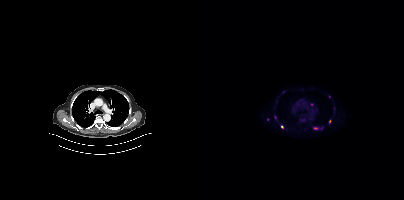
Coordinates are pixels of the whole 404×200 image, on the PET (right) panel. PSMA-avid tumor lesion bounding box (x1, y1, x2, y2): x1=313 y1=127 x2=317 y2=129. Small PSMA-avid foci (2 to 4 PET voxels across) near (center x, center y): (282, 127); (329, 121); (311, 104); (267, 119).